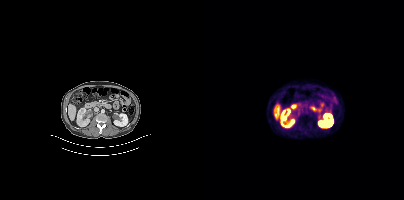
Negative for PSMA-avid disease on this slice.